The face region was removed for patient privacy by blanking a rectangle over the head.
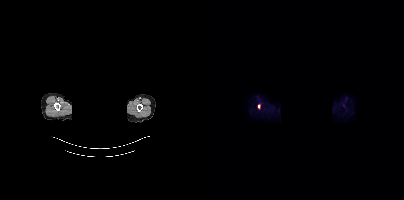
Coordinates are pixels of the whole 404×200 image, on the PET (right) panel. Small PSMA-avid focus (2 to 4 PET voxels across) near (center x, center y): (258, 106).